modality: PSMA PET/CT | tracer: [68Ga]Ga-PSMA-11 | view: axial
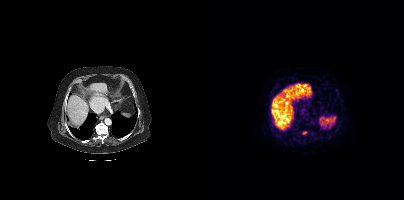
Coordinates are pixels of the whole 404×200 image, on the PET (right) panel. Small PSMA-avid focus (2 to 4 PET voxels across) near (center x, center y): (304, 133).